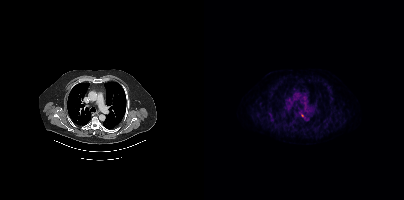
Coordinates are pixels of the whole 404×200 image, on the PET (right) panel. PSMA-avid tumor lesion bounding boxes:
| # | x0 | y0 | x1 | y1 |
|---|---|---|---|---|
| 1 | 301 | 113 | 304 | 117 |
Paired axial CT (left) and PSMA PET (right), 18F-PSMA tracer.